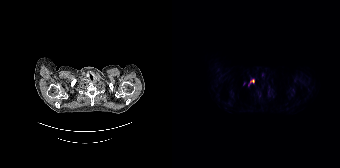
Findings: Coordinates are pixels of the whole 340×168 image, on the PET (right) panel. PSMA-avid tumor lesion bounding box (x0, y0)-(x1, y1): (250, 80)-(254, 82).
Technique: Two-panel axial: CT | PSMA PET, [18F]PSMA-1007 tracer. acquired on Siemens Biograph 64-4R TruePoint. slice 137 of 165. PET matrix 168×168, 4.1 mm in-plane voxel size.